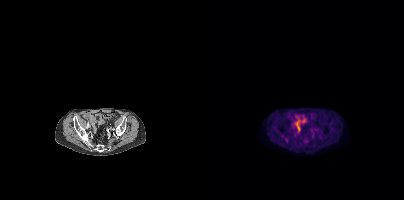
No PSMA-avid tumor lesions on this slice.